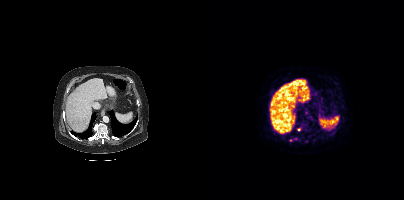
Findings: Coordinates are pixels of the whole 404×200 image, on the PET (right) panel. Small PSMA-avid focus (2 to 4 PET voxels across) near (center x, center y): (298, 129).
- Two-panel axial: CT | PSMA PET, 68Ga-PSMA tracer